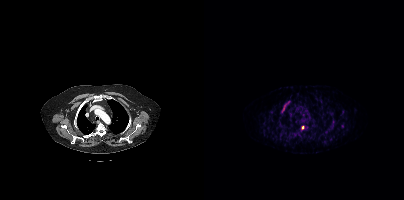
- Two-panel axial: CT | PSMA PET, 68Ga tracer
- PET matrix 200×200, 4.1 mm in-plane voxel size
Findings: Coordinates are pixels of the whole 404×200 image, on the PET (right) panel. (showing 2 of 5 foci) PSMA-avid tumor lesion bounding boxes (x0,y0,x1,y1): [281,101,290,112]; [301,125,304,130].